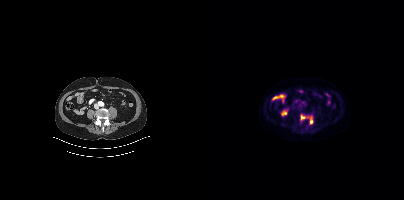
{"modality":"PSMA PET/CT","view":"axial","tracer":"[18F]PSMA-1007","image_size":[404,200],"boxes_on":"pet_panel","coord_format":"x0,y0,x1,y1","lesion_bboxes":[[310,117,312,123],[301,115,305,119]]}